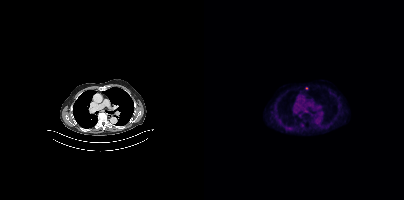
Coordinates are pixels of the whole 404×200 image, on the PET (right) panel. Small PSMA-avid focus (2 to 4 PET voxels across) near (center x, center y): (306, 88).